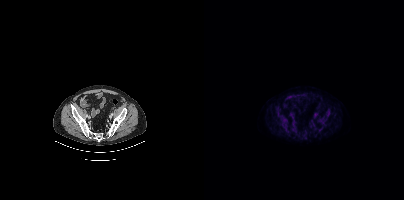
{"modality":"PSMA PET/CT","view":"axial","tracer":"18F-PSMA","image_size":[404,200],"boxes_on":"pet_panel","coord_format":"x0,y0,x1,y1","psma_avid_lesions":false}